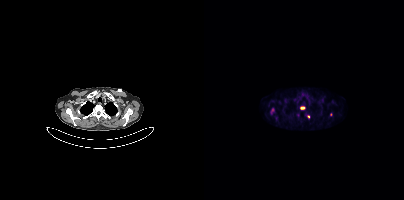
Two-panel axial: CT | PSMA PET, [18F]PSMA-1007 tracer. PET matrix 200×200, 4.1 mm in-plane voxel size.
Coordinates are pixels of the whole 404×200 image, on the PET (right) panel. PSMA-avid tumor lesion bounding boxes:
| # | x0 | y0 | x1 | y1 |
|---|---|---|---|---|
| 1 | 270 | 108 | 274 | 114 |
| 2 | 300 | 107 | 304 | 109 |
Small PSMA-avid foci (2 to 4 PET voxels across) near (center x, center y): (308, 116); (331, 114).